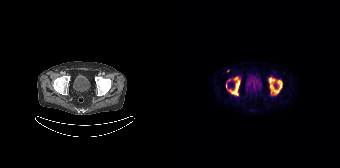
Coordinates are pixels of the whole 340×168 image, on the PET (right) panel. (showing 3 of 5 foci) PSMA-avid tumor lesion bounding boxes (x0,y0,x1,y1): [268,77,282,95]; [228,77,240,95]. Small PSMA-avid focus (2 to 4 PET voxels across) near (center x, center y): (228, 70). Left: CT. Right: PSMA PET, same axial level, 18F tracer. Acquired on Siemens Biograph 64-4R TruePoint. PET matrix 168×168, 4.1 mm in-plane voxel size.